Two-panel axial: CT | PSMA PET, 68Ga tracer. Acquired on Siemens Biograph 64-4R TruePoint.
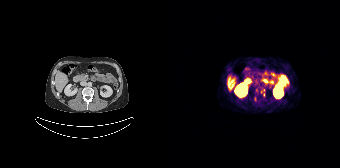
Only PSMA-avid lesion pieces thinner than 2 PET voxels on this slice (not listed).